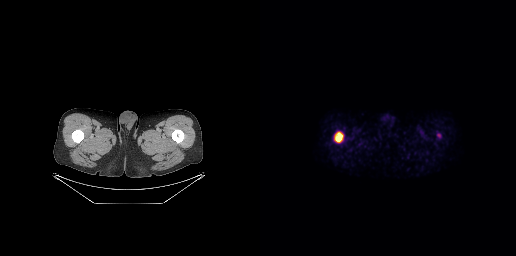
Coordinates are pixels of the whole 516×256 image, on the PET (right) panel. PSMA-avid tumor lesion bounding box (x1, y1, x2, y2): x1=334 y1=132 x2=343 y2=142.